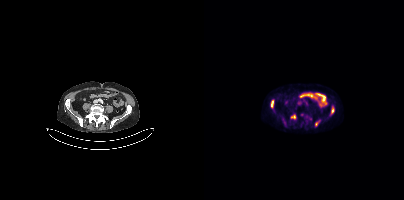
Coordinates are pixels of the whole 404×200 image, on the PET (right) panel. PSMA-avid tumor lesion bounding boxes (x0,y0,x1,y1): [271,100,273,107] [291,114,295,118] [331,107,334,113]. Small PSMA-avid focus (2 to 4 PET voxels across) near (center x, center y): (316, 123). Two-panel axial: CT | PSMA PET, 18F tracer. Acquired on Siemens Biograph mCT Flow 20.